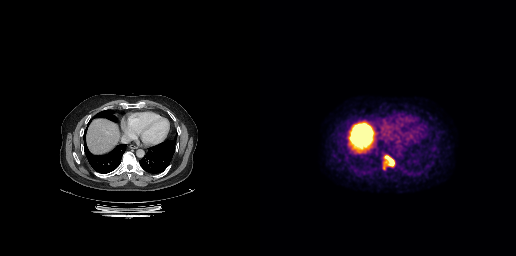
- Left: CT. Right: PSMA PET, same axial level, 18F-PSMA tracer
- acquired on GE Discovery 690
- slice 169 of 263
- PET matrix 256×256, 2.7 mm in-plane voxel size
Findings: Coordinates are pixels of the whole 516×256 image, on the PET (right) panel. PSMA-avid tumor lesion bounding box (x0, y0)-(x1, y1): (383, 155)-(394, 169).